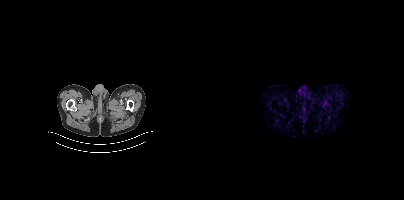
Technique: Two-panel axial: CT | PSMA PET, [68Ga]Ga-PSMA-11 tracer. acquired on Siemens Biograph mCT Flow 20. slice position z = -1492 mm. PET matrix 200×200, 4.1 mm in-plane voxel size.
Findings: No PSMA-avid tumor lesions on this slice.